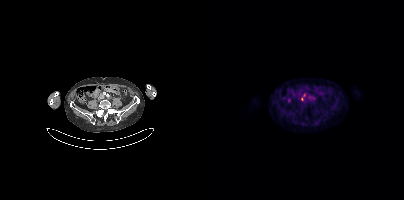
{"modality":"PSMA PET/CT","view":"axial","tracer":"18F","image_size":[404,200],"boxes_on":"pet_panel","coord_format":"x0,y0,x1,y1","lesion_bboxes":[[301,94,305,100]]}